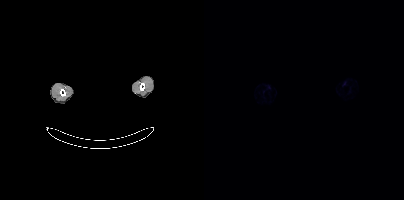
Findings: Negative for PSMA-avid disease on this slice.
- the head region is masked for de-identification
- Left: CT. Right: PSMA PET, same axial level, [68Ga]Ga-PSMA-11 tracer
- slice position z = -1002 mm